Technique: Left: CT. Right: PSMA PET, same axial level, 18F tracer. acquired on Siemens Biograph mCT Flow 20.
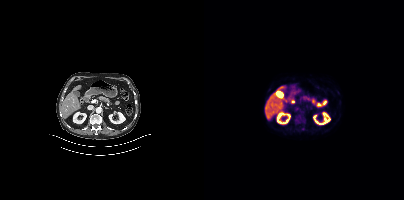
Findings: Negative for PSMA-avid disease on this slice.